Left: CT. Right: PSMA PET, same axial level, [18F]PSMA-1007 tracer.
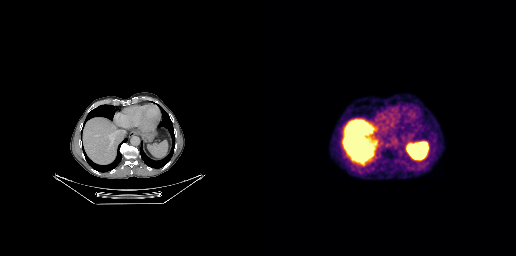
This slice has no annotated PSMA-avid lesion.